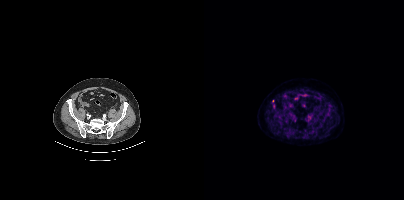
Only PSMA-avid lesion pieces thinner than 2 PET voxels on this slice (not listed).